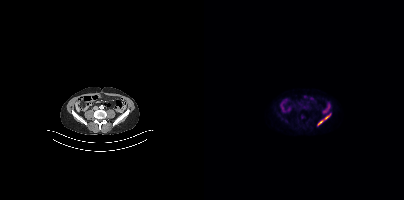
Technique: Paired axial CT (left) and PSMA PET (right), 18F tracer. PET matrix 200×200, 4.1 mm in-plane voxel size.
Findings: Coordinates are pixels of the whole 404×200 image, on the PET (right) panel. PSMA-avid tumor lesion bounding box (x0,y0,x1,y1): [318,114,330,125].